Two-panel axial: CT | PSMA PET, 18F tracer. Acquired on Siemens Biograph mCT Flow 20. PET matrix 200×200, 4.1 mm in-plane voxel size.
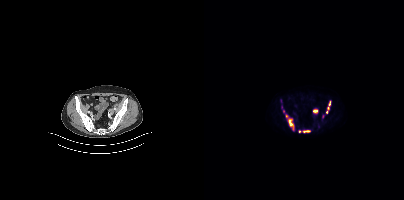
Coordinates are pixels of the whole 404×200 image, on the PET (right) panel. (showing 7 of 8 foci) PSMA-avid tumor lesion bounding boxes (x0,y0,x1,y1): [285,114,294,130] [303,130,310,132] [281,106,284,112] [313,110,317,112] [329,101,330,105]. Small PSMA-avid foci (2 to 4 PET voxels across) near (center x, center y): (299, 131) (326, 112).